- Paired axial CT (left) and PSMA PET (right), [68Ga]Ga-PSMA-11 tracer
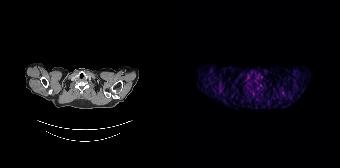
Findings: No tumor lesions annotated on this slice.